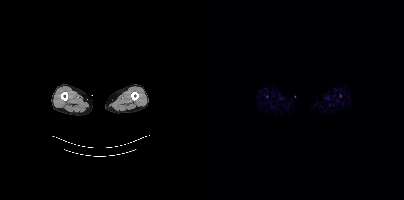
Left: CT. Right: PSMA PET, same axial level, [18F]PSMA-1007 tracer. This slice has no annotated PSMA-avid lesion.